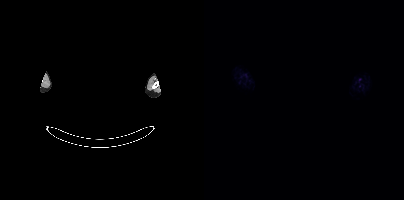
Findings: Negative for PSMA-avid disease on this slice.
- facial anatomy redacted by setting a rectangular region of the head to black
- Left: CT. Right: PSMA PET, same axial level, 18F tracer